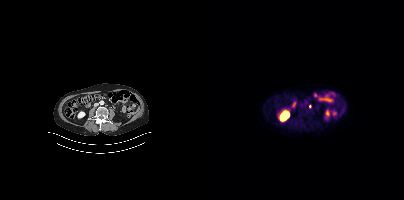
{"modality":"PSMA PET/CT","view":"axial","tracer":"18F-PSMA","image_size":[404,200],"boxes_on":"pet_panel","coord_format":"x0,y0,x1,y1","partial":true,"lesion_bboxes":[]}